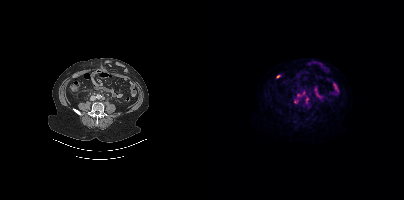
- Paired axial CT (left) and PSMA PET (right), 18F tracer
- slice position z = -1315 mm
- PET matrix 200×200, 4.1 mm in-plane voxel size
Findings: Coordinates are pixels of the whole 404×200 image, on the PET (right) panel. PSMA-avid tumor lesion bounding box (x0,y0,x1,y1): [297,91,305,97]. Small PSMA-avid focus (2 to 4 PET voxels across) near (center x, center y): (306, 101).